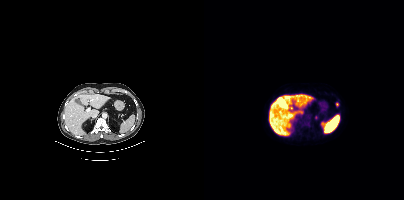
{"modality":"PSMA PET/CT","view":"axial","tracer":"18F-PSMA","image_size":[404,200],"boxes_on":"pet_panel","coord_format":"x0,y0,x1,y1","lesion_bboxes":[],"small_foci_centers":[[337,104],[315,117]]}